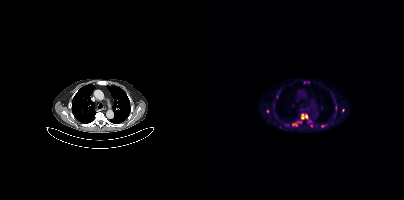
Findings: Coordinates are pixels of the whole 404×200 image, on the PET (right) panel. (showing 4 of 8 foci) PSMA-avid tumor lesion bounding boxes (x0, y0)-(x1, y1): (301, 114)-(307, 119); (292, 123)-(296, 125). Small PSMA-avid foci (2 to 4 PET voxels across) near (center x, center y): (322, 126); (267, 111).
Technique: Paired axial CT (left) and PSMA PET (right), 18F-PSMA tracer. acquired on Siemens Biograph mCT Flow 20. slice position z = 194 mm.